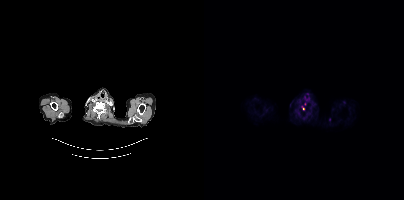
modality: PSMA PET/CT | tracer: [68Ga]Ga-PSMA-11 | view: axial | PET matrix: 200×200
Coordinates are pixels of the whole 404×200 image, on the PET (right) panel. Small PSMA-avid focus (2 to 4 PET voxels across) near (center x, center y): (303, 108).